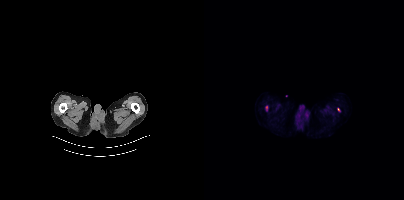
- Paired axial CT (left) and PSMA PET (right), [18F]PSMA-1007 tracer
- slice 54 of 466
- PET matrix 200×200, 4.1 mm in-plane voxel size
Findings: Coordinates are pixels of the whole 404×200 image, on the PET (right) panel. Small PSMA-avid foci (2 to 4 PET voxels across) near (center x, center y): (266, 107) | (338, 109).